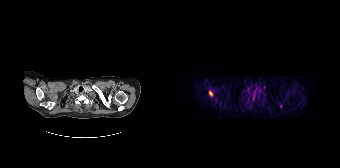
Findings: Coordinates are pixels of the whole 340×168 image, on the PET (right) panel. (showing 2 of 3 foci) PSMA-avid tumor lesion bounding box (x1, y1, x2, y2): x1=253 y1=95 x2=255 y2=99. Small PSMA-avid focus (2 to 4 PET voxels across) near (center x, center y): (210, 93).
Technique: Paired axial CT (left) and PSMA PET (right), [18F]PSMA-1007 tracer.